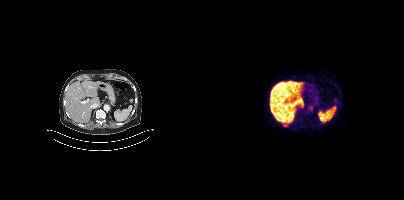
Technique: Two-panel axial: CT | PSMA PET, [18F]PSMA-1007 tracer. slice position z = -1360 mm.
Findings: Coordinates are pixels of the whole 404×200 image, on the PET (right) panel. (showing 1 of 2 foci) PSMA-avid tumor lesion bounding box (x1, y1, x2, y2): x1=283 y1=124 x2=288 y2=126.